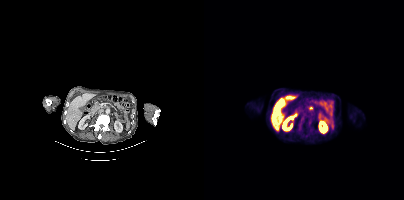
Coordinates are pixels of the whole 404×200 image, on the PET (right) panel. PSMA-avid tumor lesion bounding box (x1, y1, x2, y2): x1=301 y1=115 x2=304 y2=123.